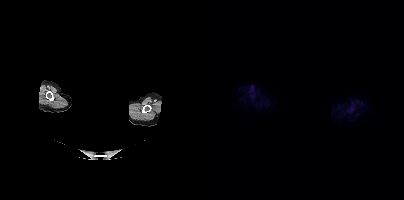
A rectangle over the head was blacked out to remove identifiable facial features. Two-panel axial: CT | PSMA PET, [18F]PSMA-1007 tracer. Slice position z = -166 mm. PET matrix 200×200, 4.1 mm in-plane voxel size. No PSMA-avid tumor lesions on this slice.